- Two-panel axial: CT | PSMA PET, 18F tracer
- slice 83 of 389
- PET matrix 200×200, 4.1 mm in-plane voxel size
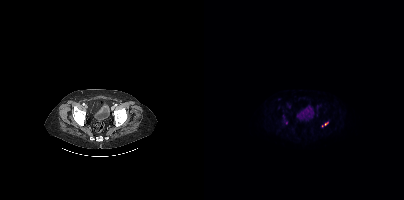
Findings: Coordinates are pixels of the whole 404×200 image, on the PET (right) panel. (showing 1 of 2 foci) Small PSMA-avid focus (2 to 4 PET voxels across) near (center x, center y): (326, 123).